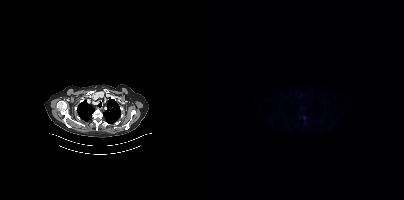
Coordinates are pixels of the whole 404×200 image, on the PET (right) panel. Small PSMA-avid focus (2 to 4 PET voxels across) near (center x, center y): (304, 117).